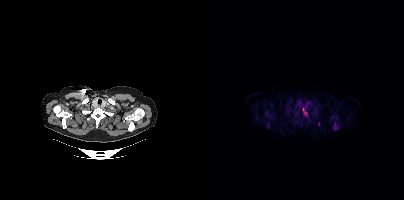
{"modality":"PSMA PET/CT","view":"axial","tracer":"18F-PSMA","image_size":[404,200],"boxes_on":"pet_panel","coord_format":"x0,y0,x1,y1","lesion_bboxes":[[333,120,339,130],[302,108,308,116],[294,114,298,117],[266,123,269,127]],"small_foci_centers":[[301,122],[265,113],[270,114],[318,123]]}